Paired axial CT (left) and PSMA PET (right), [18F]PSMA-1007 tracer.
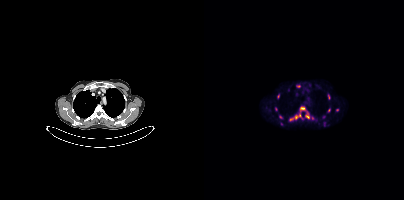
Coordinates are pixels of the whole 404×200 image, on the PET (right) panel. (showing 11 of 13 foci) PSMA-avid tumor lesion bounding boxes (x0,y0,x1,y1): [289,106,309,121], [296,85,300,87], [328,94,330,99], [277,94,279,98], [328,108,330,112]. Small PSMA-avid foci (2 to 4 PET voxels across) near (center x, center y): (280, 116), (276, 108), (337, 110), (312, 118), (323, 116), (281, 123).